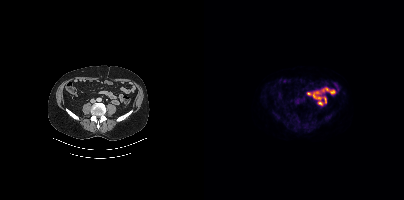
Coordinates are pixels of the whole 404×200 image, on the PET (right) panel. PSMA-avid tumor lesion bounding boxes:
| # | x0 | y0 | x1 | y1 |
|---|---|---|---|---|
| 1 | 324 | 117 | 326 | 121 |
Small PSMA-avid foci (2 to 4 PET voxels across) near (center x, center y): (321, 120); (333, 111).
Two-panel axial: CT | PSMA PET, 18F-PSMA tracer. Slice position z = -1221 mm. PET matrix 200×200, 4.1 mm in-plane voxel size.